Paired axial CT (left) and PSMA PET (right), [18F]PSMA-1007 tracer. PET matrix 200×200, 4.1 mm in-plane voxel size.
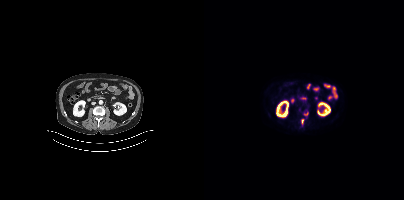
Coordinates are pixels of the whole 404×200 image, on the PET (right) panel. PSMA-avid tumor lesion bounding box (x1, y1, x2, y2): x1=301 y1=119 x2=303 y2=123. Small PSMA-avid focus (2 to 4 PET voxels across) near (center x, center y): (305, 114).